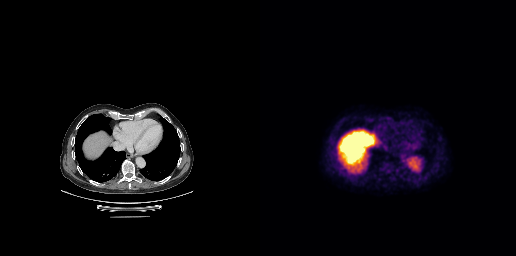
{"modality":"PSMA PET/CT","view":"axial","tracer":"18F","image_size":[516,256],"boxes_on":"pet_panel","coord_format":"x0,y0,x1,y1","psma_avid_lesions":false}